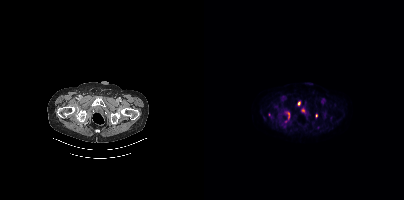
{"modality":"PSMA PET/CT","view":"axial","tracer":"[18F]PSMA-1007","image_size":[404,200],"boxes_on":"pet_panel","coord_format":"x0,y0,x1,y1","partial":true,"lesion_bboxes":[],"small_foci_centers":[[316,115],[298,103]]}